Technique: Left: CT. Right: PSMA PET, same axial level, 18F tracer. acquired on Siemens Biograph mCT Flow 20. slice 247 of 429.
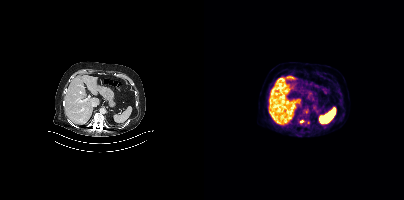
Findings: Coordinates are pixels of the whole 404×200 image, on the PET (right) panel. (showing 1 of 2 foci) Small PSMA-avid focus (2 to 4 PET voxels across) near (center x, center y): (301, 121).